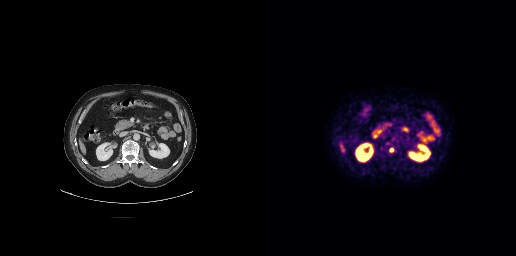
Coordinates are pixels of the whole 516×256 image, on the PET (right) panel. PSMA-avid tumor lesion bounding box (x0,y0,x1,y1): [389,147,394,152].